- Left: CT. Right: PSMA PET, same axial level, 18F tracer
- slice position z = -792 mm
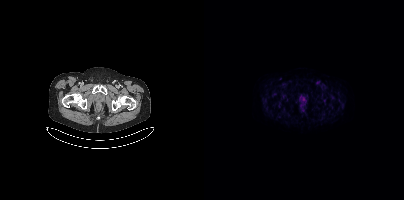
Findings: Negative for PSMA-avid disease on this slice.